Two-panel axial: CT | PSMA PET, [18F]PSMA-1007 tracer. Acquired on Siemens Biograph mCT Flow 20. PET matrix 200×200, 4.1 mm in-plane voxel size.
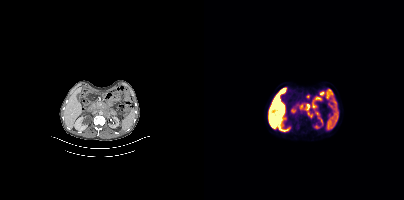
Coordinates are pixels of the whole 404×200 image, on the PET (right) panel. PSMA-avid tumor lesion bounding boxes:
| # | x0 | y0 | x1 | y1 |
|---|---|---|---|---|
| 1 | 305 | 104 | 313 | 118 |
Small PSMA-avid foci (2 to 4 PET voxels across) near (center x, center y): (301, 106); (316, 113); (313, 107).